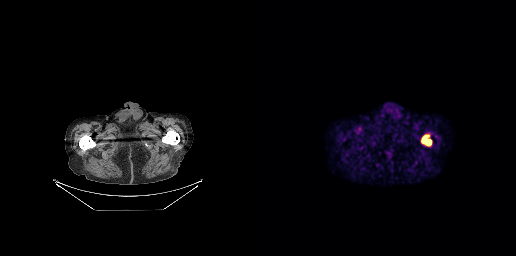
Findings: Coordinates are pixels of the whole 516×256 image, on the PET (right) panel. PSMA-avid tumor lesion bounding box (x0, y0)-(x1, y1): (421, 135)-(431, 145).
Technique: Paired axial CT (left) and PSMA PET (right), [18F]PSMA-1007 tracer. slice 43 of 263. PET matrix 256×256, 2.7 mm in-plane voxel size.